Technique: Two-panel axial: CT | PSMA PET, [18F]PSMA-1007 tracer. acquired on GE Discovery 690.
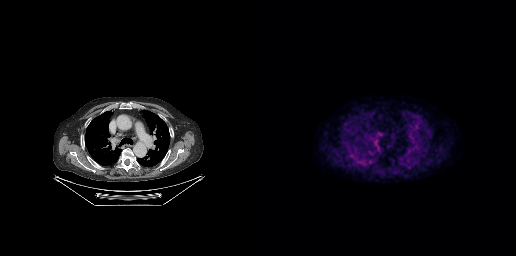
Findings: This slice has no annotated PSMA-avid lesion.